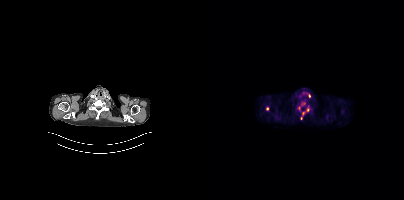
{"modality":"PSMA PET/CT","view":"axial","tracer":"[18F]PSMA-1007","image_size":[404,200],"boxes_on":"pet_panel","coord_format":"x0,y0,x1,y1","lesion_bboxes":[[300,107,309,119],[298,103,305,111]],"small_foci_centers":[[267,108]]}